The face region was removed for patient privacy by blanking a rectangle over the head.
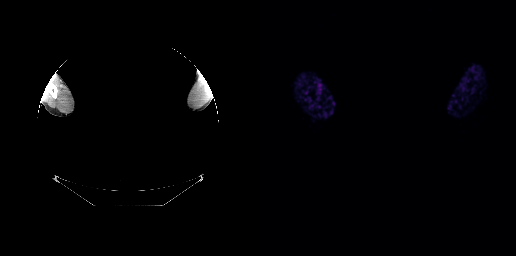
This slice has no annotated PSMA-avid lesion.